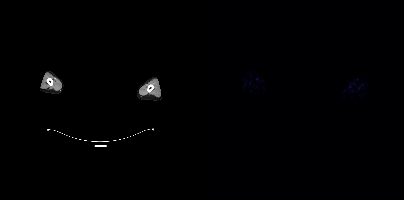
- Paired axial CT (left) and PSMA PET (right), 18F-PSMA tracer
- head region blanked for anonymization (face removed)
Findings: This slice has no annotated PSMA-avid lesion.